Two-panel axial: CT | PSMA PET, [18F]PSMA-1007 tracer. PET matrix 200×200, 4.1 mm in-plane voxel size.
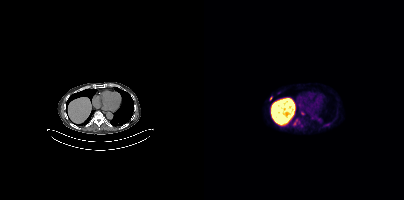
Coordinates are pixels of the whole 404×200 image, on the PET (right) panel. PSMA-avid tumor lesion bounding box (x0, y0)-(x1, y1): (293, 120)-(297, 126). Small PSMA-avid foci (2 to 4 PET voxels across) near (center x, center y): (301, 125) | (270, 98) | (302, 113).